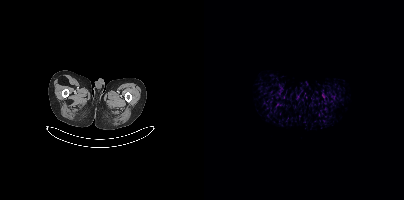
This slice has no annotated PSMA-avid lesion.